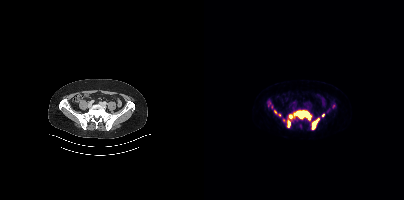
{"modality":"PSMA PET/CT","view":"axial","tracer":"18F-PSMA","image_size":[404,200],"boxes_on":"pet_panel","coord_format":"x0,y0,x1,y1","partial":true,"lesion_bboxes":[[289,110,311,119],[312,118,319,129],[287,119,290,127]],"small_foci_centers":[[323,115],[275,112],[279,114]]}